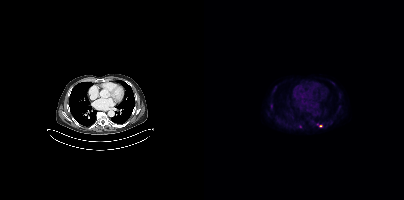
- Two-panel axial: CT | PSMA PET, 18F tracer
- slice 268 of 403
- PET matrix 200×200, 4.1 mm in-plane voxel size
Findings: Coordinates are pixels of the whole 404×200 image, on the PET (right) panel. Small PSMA-avid foci (2 to 4 PET voxels across) near (center x, center y): (271, 104); (317, 124); (320, 125).